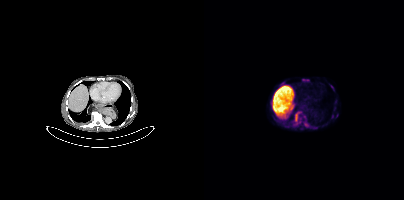
Findings: Coordinates are pixels of the whole 404×200 image, on the PET (right) panel. (showing 2 of 3 foci) PSMA-avid tumor lesion bounding boxes (x1, y1, x2, y2): x1=294 y1=112 x2=301 y2=124 / x1=304 y1=123 x2=308 y2=126.
Technique: Paired axial CT (left) and PSMA PET (right), 18F tracer.